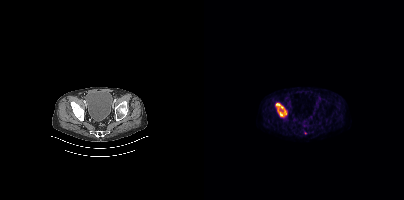
Two-panel axial: CT | PSMA PET, 18F tracer.
Coordinates are pixels of the whole 404×200 image, on the PET (right) panel. PSMA-avid tumor lesion bounding boxes:
| # | x0 | y0 | x1 | y1 |
|---|---|---|---|---|
| 1 | 276 | 103 | 286 | 117 |
Small PSMA-avid focus (2 to 4 PET voxels across) near (center x, center y): (305, 132).